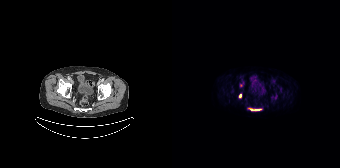
Left: CT. Right: PSMA PET, same axial level, 18F tracer. Slice position z = -1216 mm. PET matrix 168×168, 4.1 mm in-plane voxel size.
Coordinates are pixels of the whole 340×168 image, on the PET (right) panel. PSMA-avid tumor lesion bounding boxes (partial; 1 more focus not listed):
| # | x0 | y0 | x1 | y1 |
|---|---|---|---|---|
| 1 | 248 | 108 | 261 | 110 |
Small PSMA-avid focus (2 to 4 PET voxels across) near (center x, center y): (240, 95).